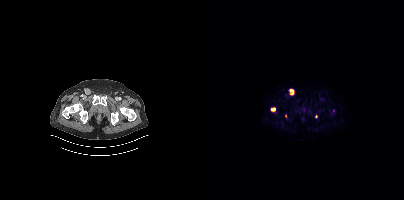
Coordinates are pixels of the whole 404×200 image, on the PET (right) panel. PSMA-avid tumor lesion bounding boxes (x1, y1, x2, y2): x1=289 y1=89 x2=294 y2=95 / x1=271 y1=107 x2=275 y2=111. Small PSMA-avid foci (2 to 4 PET voxels across) near (center x, center y): (316, 116) / (285, 116).